Technique: Left: CT. Right: PSMA PET, same axial level, 68Ga tracer. acquired on Siemens Biograph 64-4R TruePoint. PET matrix 168×168, 4.1 mm in-plane voxel size.
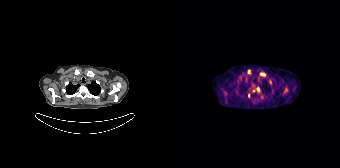
Findings: Coordinates are pixels of the whole 340×168 image, on the PET (right) panel. (showing 7 of 8 foci) PSMA-avid tumor lesion bounding boxes (x0, y0)-(x1, y1): (268, 80)-(272, 85); (284, 88)-(287, 92); (261, 72)-(265, 75); (257, 87)-(259, 91). Small PSMA-avid foci (2 to 4 PET voxels across) near (center x, center y): (248, 71); (253, 90); (248, 95).